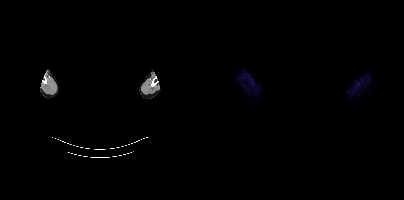
This slice has no annotated PSMA-avid lesion. Left: CT. Right: PSMA PET, same axial level, 18F tracer. Acquired on Siemens Biograph mCT Flow 20. Slice position z = 565 mm. PET matrix 200×200, 4.1 mm in-plane voxel size. The head region is masked for de-identification.